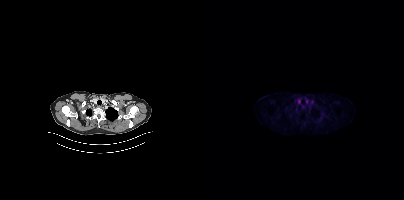
{"modality":"PSMA PET/CT","view":"axial","tracer":"18F","image_size":[404,200],"boxes_on":"pet_panel","coord_format":"x0,y0,x1,y1","psma_avid_lesions":false}